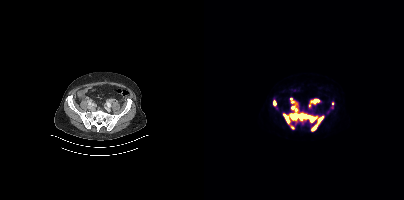
Technique: Paired axial CT (left) and PSMA PET (right), [18F]PSMA-1007 tracer.
Findings: Coordinates are pixels of the whole 404×200 image, on the PET (right) panel. PSMA-avid tumor lesion bounding boxes (x0,y0,x1,y1): [283,98,323,131] [309,99,319,106] [273,100,276,105]. Small PSMA-avid foci (2 to 4 PET voxels across) near (center x, center y): (292, 127) (332, 103).